Paired axial CT (left) and PSMA PET (right), 68Ga tracer. Acquired on Siemens Biograph 64-4R TruePoint. PET matrix 168×168, 4.1 mm in-plane voxel size.
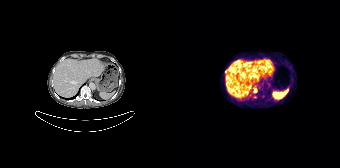
Coordinates are pixels of the whole 340×168 image, on the PET (right) panel. Small PSMA-avid focus (2 to 4 PET voxels across) near (center x, center y): (255, 90).